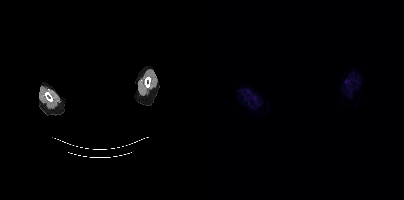
No tumor lesions annotated on this slice.
Head region blanked for anonymization (face removed).